Paired axial CT (left) and PSMA PET (right), [68Ga]Ga-PSMA-11 tracer. Slice position z = -932 mm.
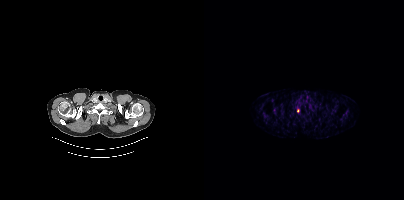
Coordinates are pixels of the whole 404×200 image, on the PET (right) panel. Small PSMA-avid focus (2 to 4 PET voxels across) near (center x, center y): (297, 110).